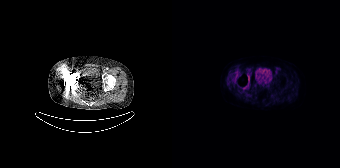
Negative for PSMA-avid disease on this slice.